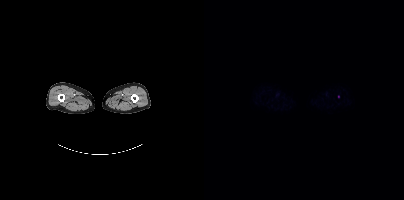
Coordinates are pixels of the whole 404×200 image, on the PET (right) panel. Small PSMA-avid focus (2 to 4 PET voxels across) near (center x, center y): (338, 96).